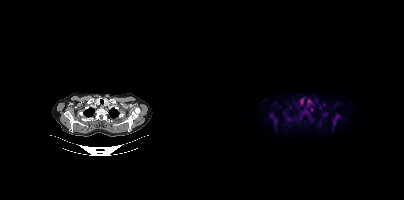
- Two-panel axial: CT | PSMA PET, 18F-PSMA tracer
- acquired on Siemens Biograph mCT Flow 20
- slice position z = -289 mm
Findings: Coordinates are pixels of the whole 404×200 image, on the PET (right) panel. (showing 3 of 5 foci) PSMA-avid tumor lesion bounding boxes (x1, y1, x2, y2): x1=333 y1=115 x2=339 y2=125 / x1=270 y1=113 x2=277 y2=124. Small PSMA-avid focus (2 to 4 PET voxels across) near (center x, center y): (311, 109).